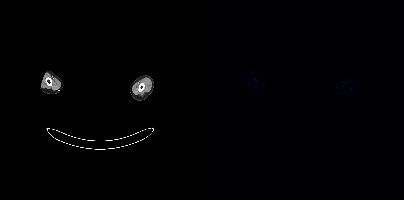
This slice has no annotated PSMA-avid lesion.
The face region was removed for patient privacy by blanking a rectangle over the head.